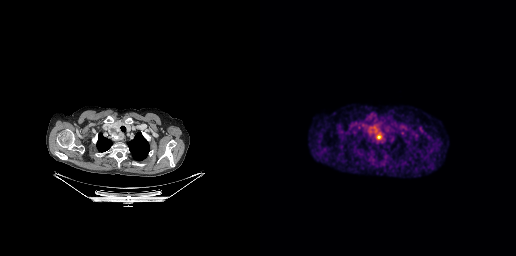
Coordinates are pixels of the whole 516×256 image, on the PET (right) panel. PSMA-avid tumor lesion bounding box (x0, y0)-(x1, y1): (368, 127)-(383, 140).